Technique: Paired axial CT (left) and PSMA PET (right), 18F tracer. slice position z = -824 mm. PET matrix 200×200, 4.1 mm in-plane voxel size.
Note: The face region was removed for patient privacy by blanking a rectangle over the head.
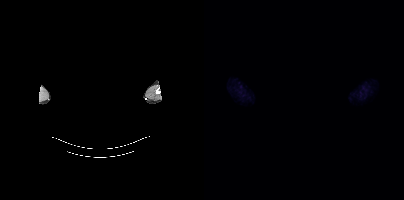
Findings: No tumor lesions annotated on this slice.